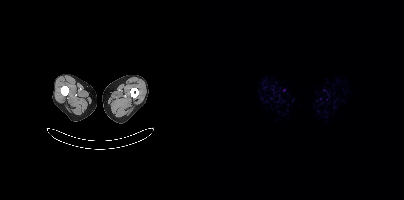
Negative for PSMA-avid disease on this slice.